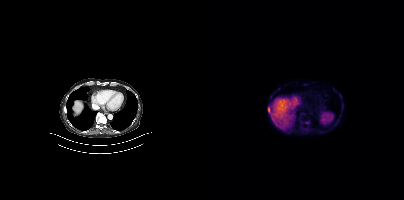
modality: PSMA PET/CT | tracer: 18F-PSMA | view: axial | PET matrix: 200×200
Coordinates are pixels of the whole 404×200 image, on the PET (right) panel. (showing 3 of 4 foci) PSMA-avid tumor lesion bounding boxes (x0,y0,x1,y1): [268,107,269,112]; [301,120,308,122]; [301,113,305,115].